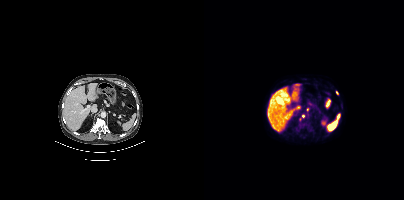
Coordinates are pixels of the whole 404×200 image, on the PET (right) panel. (showing 2 of 3 foci) Small PSMA-avid foci (2 to 4 PET voxels across) near (center x, center y): (303, 116) / (307, 109).